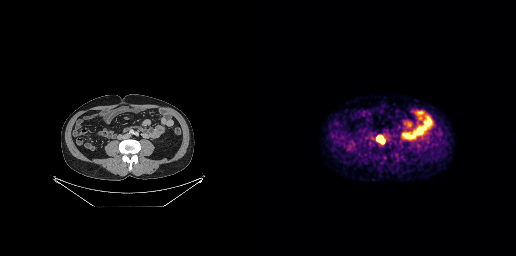
{"image_size":[516,256],"boxes_on":"pet_panel","coord_format":"x0,y0,x1,y1","lesion_bboxes":[[376,135,385,144]],"modality":"PSMA PET/CT","view":"axial","tracer":"68Ga-PSMA"}